modality: PSMA PET/CT | tracer: 18F | view: axial | PET matrix: 200×200
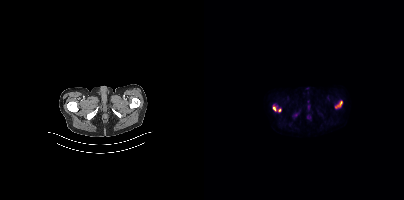
Coordinates are pixels of the whole 404×200 image, on the PET (right) panel. PSMA-avid tumor lesion bounding boxes (x0, y0)-(x1, y1): (273, 104)-(281, 111) / (335, 101)-(342, 108).